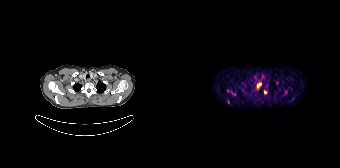
Coordinates are pixels of the whole 340×168 image, on the PET (right) panel. (showing 3 of 7 foci) PSMA-avid tumor lesion bounding box (x0, y0)-(x1, y1): (257, 82)-(261, 88). Small PSMA-avid foci (2 to 4 PET voxels across) near (center x, center y): (265, 91) / (285, 91).